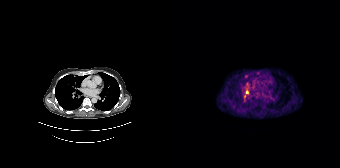
Technique: Left: CT. Right: PSMA PET, same axial level, 68Ga-PSMA tracer. slice 132 of 195.
Findings: Only PSMA-avid lesion pieces thinner than 2 PET voxels on this slice (not listed).